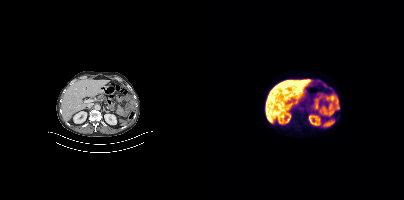
{"modality":"PSMA PET/CT","view":"axial","tracer":"[18F]PSMA-1007","image_size":[404,200],"boxes_on":"pet_panel","coord_format":"x0,y0,x1,y1","psma_avid_lesions":false}